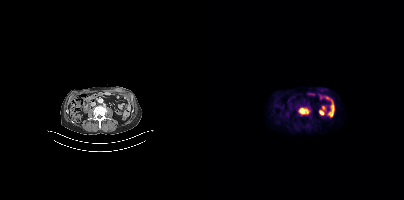
Technique: Left: CT. Right: PSMA PET, same axial level, [18F]PSMA-1007 tracer.
Findings: Coordinates are pixels of the whole 404×200 image, on the PET (right) panel. PSMA-avid tumor lesion bounding box (x0,y0,x1,y1): [298,107,309,114].